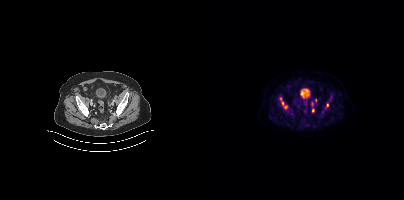
{"modality":"PSMA PET/CT","view":"axial","tracer":"[18F]PSMA-1007","image_size":[404,200],"boxes_on":"pet_panel","coord_format":"x0,y0,x1,y1","partial":true,"lesion_bboxes":[[280,97,287,108],[311,102,313,106],[325,104,328,108]],"small_foci_centers":[[313,110],[315,100]]}